- Paired axial CT (left) and PSMA PET (right), 18F-PSMA tracer
- PET matrix 200×200, 4.1 mm in-plane voxel size
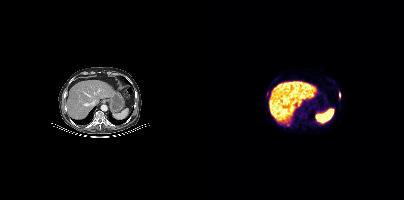
Findings: Coordinates are pixels of the whole 404×200 image, on the PET (right) panel. PSMA-avid tumor lesion bounding boxes (x0, y0)-(x1, y1): (339, 92)-(340, 97) / (267, 92)-(268, 96). Small PSMA-avid focus (2 to 4 PET voxels across) near (center x, center y): (287, 124).